- Two-panel axial: CT | PSMA PET, 18F tracer
- PET matrix 200×200, 4.1 mm in-plane voxel size
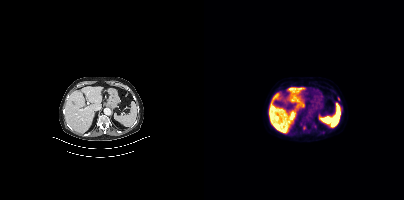
Findings: Coordinates are pixels of the whole 404×200 image, on the PET (right) panel. Small PSMA-avid foci (2 to 4 PET voxels across) near (center x, center y): (338, 98); (304, 127).